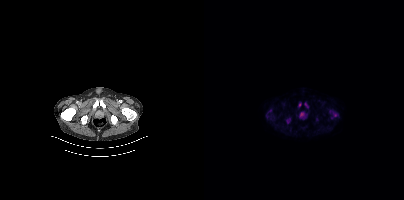
Coordinates are pixels of the whole 404×200 image, on the PET (right) panel. PSMA-avid tumor lesion bounding boxes (x1, y1, x2, y2): x1=329 y1=110 x2=338 y2=118; x1=286 y1=118 x2=290 y2=123; x1=305 y1=103 x2=307 y2=107. Small PSMA-avid foci (2 to 4 PET voxels across) near (center x, center y): (301, 114); (300, 104).